Two-panel axial: CT | PSMA PET, 18F tracer. Acquired on GE Discovery 690. Slice 218 of 263. PET matrix 256×256, 2.7 mm in-plane voxel size.
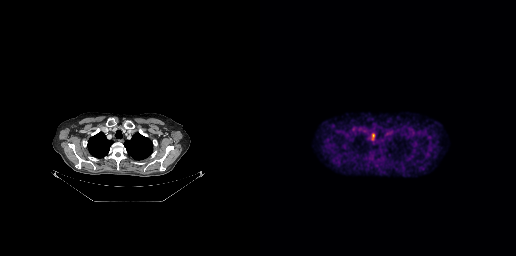
Coordinates are pixels of the whole 516×256 image, on the PET (right) panel. PSMA-avid tumor lesion bounding box (x0, y0)-(x1, y1): (371, 133)-(375, 140).